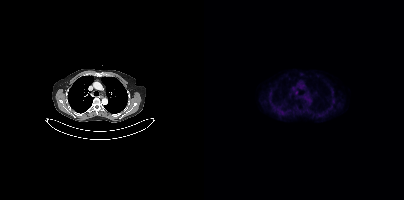
modality: PSMA PET/CT | tracer: 18F | view: axial | PET matrix: 200×200
Coordinates are pixels of the whole 404×200 image, on the PET (right) panel. Small PSMA-avid focus (2 to 4 PET voxels across) near (center x, center y): (296, 92).